Technique: Left: CT. Right: PSMA PET, same axial level, 18F-PSMA tracer. PET matrix 200×200, 4.1 mm in-plane voxel size.
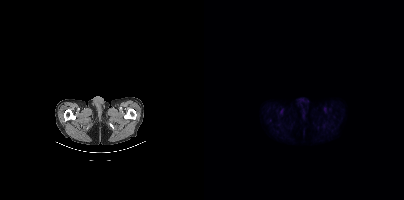
Findings: No PSMA-avid tumor lesions on this slice.